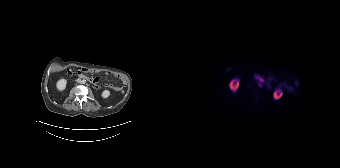
- Two-panel axial: CT | PSMA PET, 18F-PSMA tracer
- PET matrix 168×168, 4.1 mm in-plane voxel size
Findings: Coordinates are pixels of the whole 340×168 image, on the PET (right) panel. PSMA-avid tumor lesion bounding box (x1, y1, x2, y2): x1=258 y1=82 x2=262 y2=87.